modality: PSMA PET/CT | tracer: 18F-PSMA | view: axial | PET matrix: 200×200
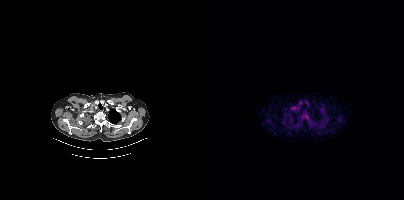
Coordinates are pixels of the whole 404×200 image, on the PET (right) panel. (showing 1 of 4 foci) PSMA-avid tumor lesion bounding box (x0, y0)-(x1, y1): (301, 113)-(308, 119).